Technique: Left: CT. Right: PSMA PET, same axial level, 18F-PSMA tracer. slice position z = -952 mm.
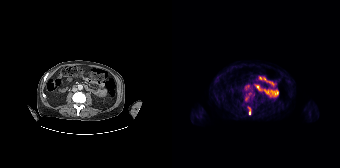
Findings: This slice has no annotated PSMA-avid lesion.